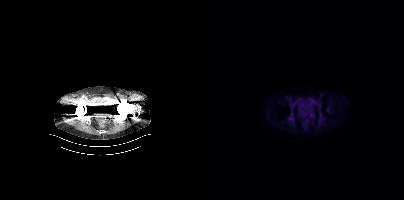
No PSMA-avid tumor lesions on this slice. Paired axial CT (left) and PSMA PET (right), 18F tracer. Acquired on Siemens Biograph mCT Flow 20. PET matrix 200×200, 4.1 mm in-plane voxel size.